modality: PSMA PET/CT | tracer: [18F]PSMA-1007 | view: axial
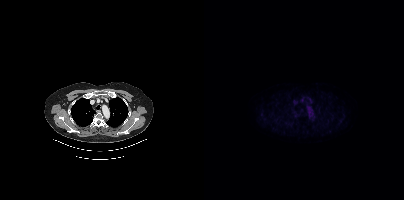
No PSMA-avid tumor lesions on this slice.